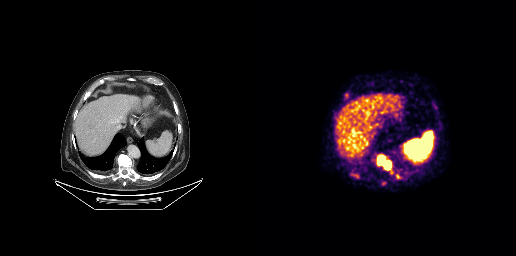
Technique: Paired axial CT (left) and PSMA PET (right), 68Ga tracer.
Findings: Coordinates are pixels of the whole 516×256 image, on the PET (right) panel. PSMA-avid tumor lesion bounding box (x1, y1, x2, y2): x1=376 y1=154 x2=393 y2=173. Small PSMA-avid foci (2 to 4 PET voxels across) near (center x, center y): (346, 95); (396, 175).